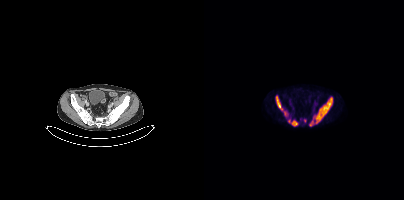
- Paired axial CT (left) and PSMA PET (right), [18F]PSMA-1007 tracer
- acquired on Siemens Biograph mCT Flow 20
- PET matrix 200×200, 4.1 mm in-plane voxel size
Findings: Coordinates are pixels of the whole 404×200 image, on the PET (right) panel. PSMA-avid tumor lesion bounding boxes (x1, y1, x2, y2): x1=309 y1=97 x2=332 y2=126 | x1=276 y1=95 x2=288 y2=116 | x1=288 y1=119 x2=297 y2=126. Small PSMA-avid focus (2 to 4 PET voxels across) near (center x, center y): (304, 120).